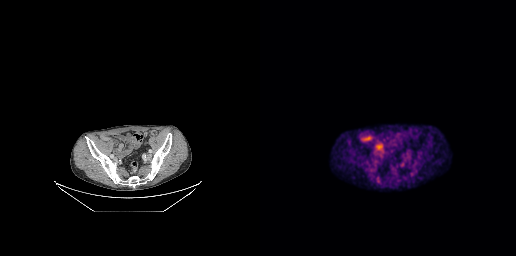
Left: CT. Right: PSMA PET, same axial level, 18F-PSMA tracer. Only PSMA-avid lesion pieces thinner than 2 PET voxels on this slice (not listed).